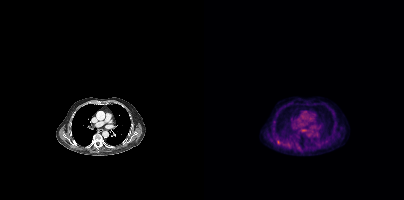
Coordinates are pixels of the whole 404×200 image, on the PET (right) panel. PSMA-avid tumor lesion bounding box (x0, y0)-(x1, y1): (277, 140)-(280, 144). Small PSMA-avid focus (2 to 4 PET voxels across) near (center x, center y): (273, 122).